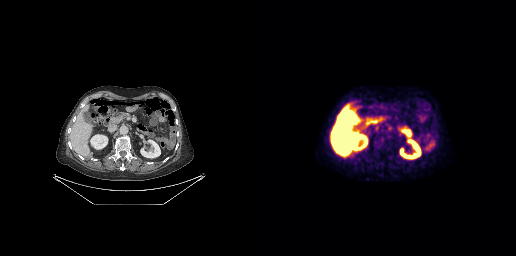
Two-panel axial: CT | PSMA PET, [18F]PSMA-1007 tracer. Slice 140 of 263. PET matrix 256×256, 2.7 mm in-plane voxel size. Negative for PSMA-avid disease on this slice.